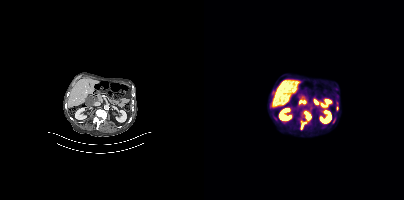
Findings: Coordinates are pixels of the whole 404×200 image, on the PET (right) panel. (showing 2 of 3 foci) PSMA-avid tumor lesion bounding box (x0,y0,x1,y1): [300,120,306,130]. Small PSMA-avid focus (2 to 4 PET voxels across) near (center x, center y): (337, 108).
Technique: Left: CT. Right: PSMA PET, same axial level, 18F tracer. slice 166 of 367.